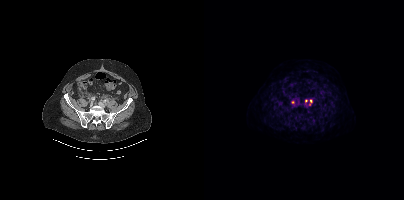
Two-panel axial: CT | PSMA PET, 18F tracer. Acquired on Siemens Biograph mCT Flow 20. Coordinates are pixels of the whole 404×200 image, on the PET (right) panel. PSMA-avid tumor lesion bounding box (x1, y1, x2, y2): x1=291 y1=100 x2=294 y2=105. Small PSMA-avid foci (2 to 4 PET voxels across) near (center x, center y): (306, 100) / (310, 101) / (309, 104).